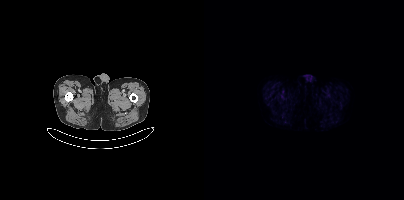
- Two-panel axial: CT | PSMA PET, [18F]PSMA-1007 tracer
- acquired on Siemens Biograph mCT Flow 20
- slice position z = -1011 mm
- PET matrix 200×200, 4.1 mm in-plane voxel size
Findings: This slice has no annotated PSMA-avid lesion.